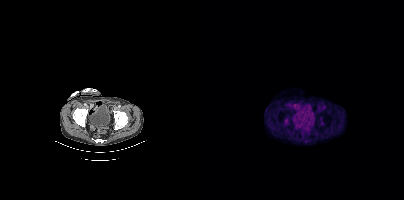
modality: PSMA PET/CT | tracer: 18F | view: axial
Coordinates are pixels of the whole 404×200 image, on the PET (right) panel. (showing 1 of 2 foci) PSMA-avid tumor lesion bounding box (x1, y1, x2, y2): x1=285 y1=119 x2=287 y2=123.